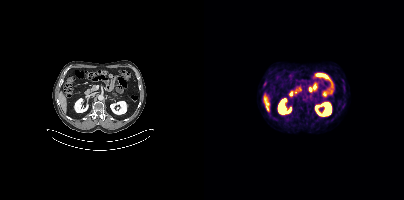
{"modality":"PSMA PET/CT","view":"axial","tracer":"18F","image_size":[404,200],"boxes_on":"pet_panel","coord_format":"x0,y0,x1,y1","partial":true,"lesion_bboxes":[]}